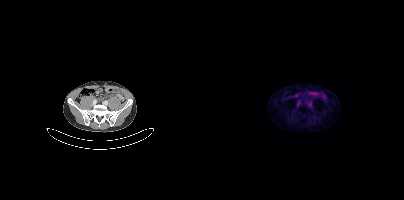
{"image_size":[404,200],"boxes_on":"pet_panel","coord_format":"x0,y0,x1,y1","psma_avid_lesions":false,"modality":"PSMA PET/CT","view":"axial","tracer":"18F"}